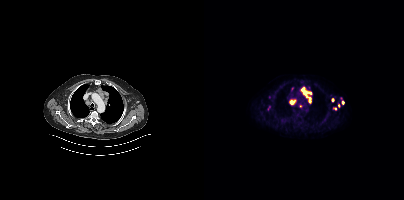
Coordinates are pixels of the whole 404×200 image, on the PET (right) panel. (showing 7 of 9 foci) PSMA-avid tumor lesion bounding boxes (x0, y0)-(x1, y1): (300, 87)-(311, 103) / (289, 99)-(296, 104). Small PSMA-avid foci (2 to 4 PET voxels across) near (center x, center y): (343, 102) / (332, 99) / (300, 106) / (338, 105) / (335, 108).